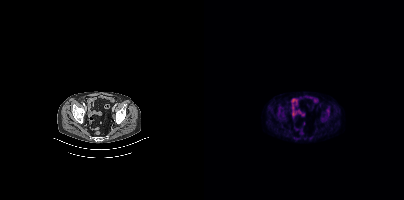
Coordinates are pixels of the whole 404×200 image, on the PET (right) panel. PSMA-avid tumor lesion bounding box (x0, y0)-(x1, y1): (321, 117)-(326, 121).